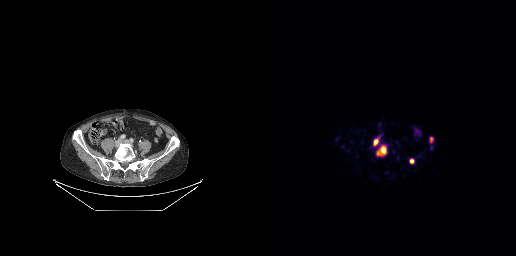
{"modality":"PSMA PET/CT","view":"axial","tracer":"[68Ga]Ga-PSMA-11","image_size":[516,256],"boxes_on":"pet_panel","coord_format":"x0,y0,x1,y1","partial":true,"lesion_bboxes":[[377,145,386,155],[374,139,377,145],[430,137,433,142]],"small_foci_centers":[[411,161]]}